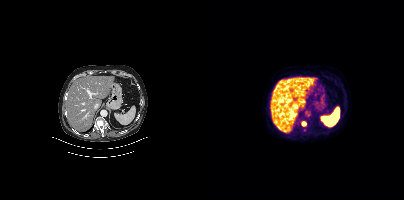
- Left: CT. Right: PSMA PET, same axial level, 18F tracer
Findings: Coordinates are pixels of the whole 404×200 image, on the PET (right) panel. PSMA-avid tumor lesion bounding box (x0,y0,x1,y1): [302,122,306,125].